Left: CT. Right: PSMA PET, same axial level, [18F]PSMA-1007 tracer. Acquired on Siemens Biograph 64-4R TruePoint. Slice position z = -1026 mm.
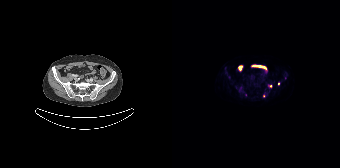
Coordinates are pixels of the whole 340×168 image, on the PET (right) panel. (showing 2 of 4 foci) Small PSMA-avid foci (2 to 4 PET voxels across) near (center x, center y): (270, 86); (278, 83).